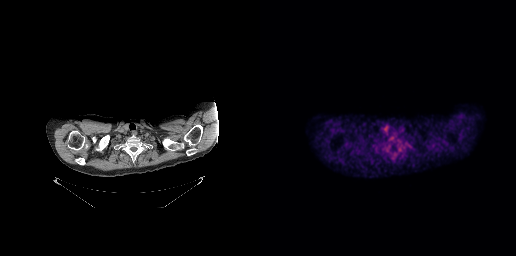
This slice has no annotated PSMA-avid lesion.